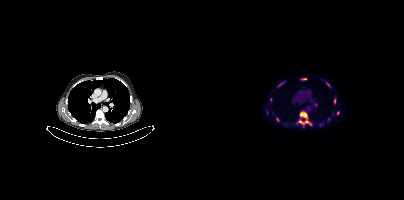
{"modality":"PSMA PET/CT","view":"axial","tracer":"18F-PSMA","image_size":[404,200],"boxes_on":"pet_panel","coord_format":"x0,y0,x1,y1","lesion_bboxes":[[297,111,312,127],[334,98,336,104],[276,117,279,121],[281,81,285,84],[336,111,339,115],[301,78,306,80]],"small_foci_centers":[[270,99],[328,119],[320,125],[267,112]]}